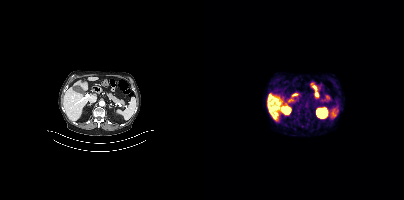
This slice has no annotated PSMA-avid lesion.